modality: PSMA PET/CT | tracer: 18F-PSMA | view: axial | PET matrix: 200×200
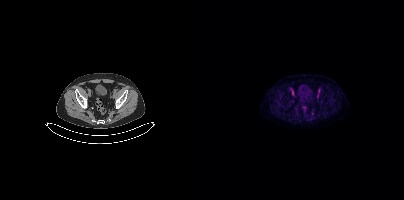
Coordinates are pixels of the whole 404×200 image, on the PET (right) panel. Small PSMA-avid focus (2 to 4 PET voxels across) near (center x, center y): (292, 101).